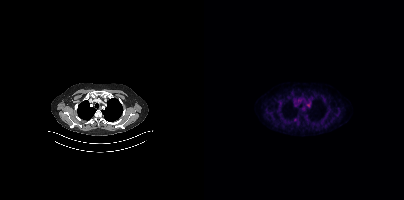
Two-panel axial: CT | PSMA PET, 18F-PSMA tracer. Acquired on Siemens Biograph mCT Flow 20. Slice 284 of 356. Negative for PSMA-avid disease on this slice.